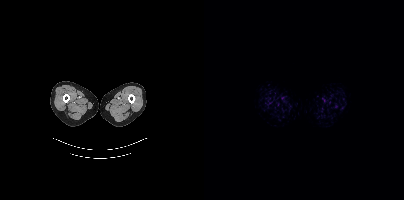
This slice has no annotated PSMA-avid lesion.